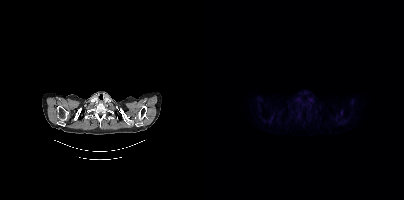
This slice has no annotated PSMA-avid lesion.